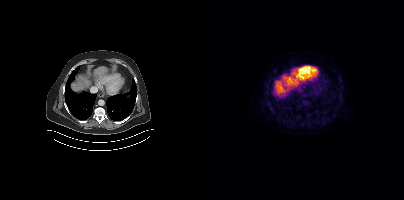
Coordinates are pixels of the whole 404×200 image, on the PET (right) panel. PSMA-avid tumor lesion bounding box (x0,y0,x1,y1): [338,94,342,99].
modality: PSMA PET/CT | tracer: 18F | view: axial | PET matrix: 200×200